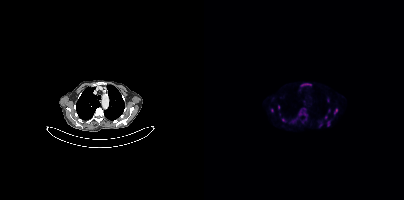
Coordinates are pixels of the whole 404×200 image, on the PET (right) panel. PSMA-avid tumor lesion bounding boxes (partial; 5 more foci not listed):
| # | x0 | y0 | x1 | y1 |
|---|---|---|---|---|
| 1 | 334 | 109 | 337 | 113 |
| 2 | 328 | 121 | 329 | 126 |
Small PSMA-avid foci (2 to 4 PET voxels across) near (center x, center y): (278, 107); (283, 120); (271, 110); (325, 117); (320, 124).
Two-panel axial: CT | PSMA PET, 18F-PSMA tracer. Slice position z = -558 mm.